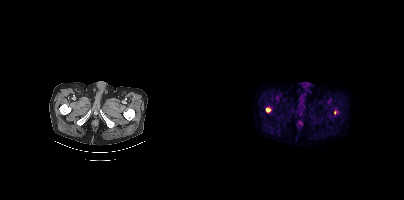
Coordinates are pixels of the whole 404×200 image, on the PET (right) panel. PSMA-avid tumor lesion bounding box (x0,y0,x1,y1): [266,108,270,111]. Small PSMA-avid focus (2 to 4 PET voxels across) near (center x, center y): (335, 112).
modality: PSMA PET/CT | tracer: 18F | view: axial | PET matrix: 200×200